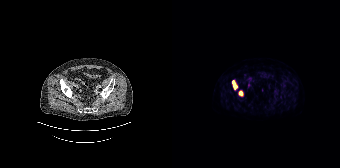
Coordinates are pixels of the whole 340×168 image, on the PET (right) panel. PSMA-avid tumor lesion bounding boxes (x0,y0,x1,y1): [232,80,237,90], [238,90,243,96]. Small PSMA-avid focus (2 to 4 PET voxels across) near (center x, center y): (248, 84). Left: CT. Right: PSMA PET, same axial level, 18F-PSMA tracer.